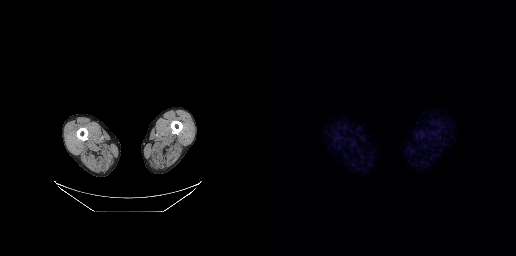
{"modality":"PSMA PET/CT","view":"axial","tracer":"[18F]PSMA-1007","image_size":[516,256],"boxes_on":"pet_panel","coord_format":"x0,y0,x1,y1","psma_avid_lesions":false}